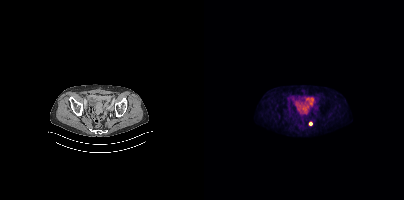
Two-panel axial: CT | PSMA PET, 18F-PSMA tracer. Coordinates are pixels of the whole 404×200 image, on the PET (right) panel. Small PSMA-avid focus (2 to 4 PET voxels across) near (center x, center y): (310, 123).